modality: PSMA PET/CT | tracer: [18F]PSMA-1007 | view: axial | PET matrix: 200×200
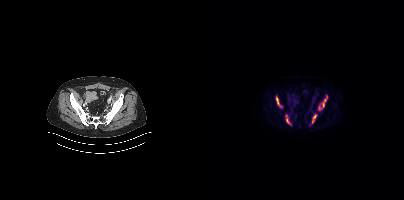
Coordinates are pixels of the whole 404×200 image, on the PET (right) panel. PSMA-avid tumor lesion bounding boxes (x0,y0,x1,y1): [319,95,327,109]; [276,96,279,104]; [312,116,315,121]; [286,118,289,123]. Small PSMA-avid focus (2 to 4 PET voxels across) near (center x, center y): (286, 115).